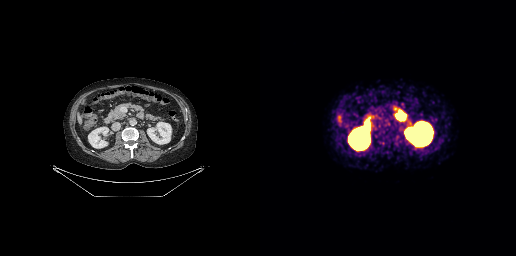
Negative for PSMA-avid disease on this slice.
modality: PSMA PET/CT | tracer: [68Ga]Ga-PSMA-11 | view: axial